Technique: Two-panel axial: CT | PSMA PET, 18F-PSMA tracer. PET matrix 256×256, 2.7 mm in-plane voxel size.
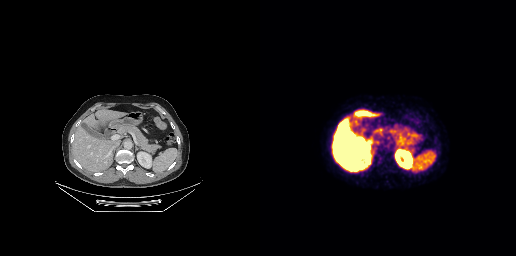
Findings: No PSMA-avid tumor lesions on this slice.